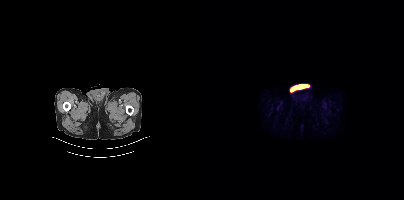
No tumor lesions annotated on this slice.